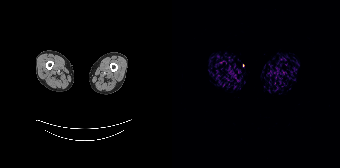
modality: PSMA PET/CT | tracer: [68Ga]Ga-PSMA-11 | view: axial | PET matrix: 168×168
No PSMA-avid tumor lesions on this slice.